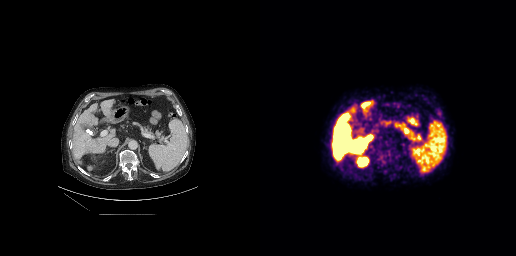
Coordinates are pixels of the whole 516×256 image, on the PET (right) panel. (showing 3 of 4 foci) PSMA-avid tumor lesion bounding boxes (x1, y1, x2, y2): x1=378 y1=148 x2=392 y2=168 / x1=435 y1=107 x2=442 y2=118 / x1=383 y1=168 x2=389 y2=172. Paired axial CT (left) and PSMA PET (right), [18F]PSMA-1007 tracer. Acquired on GE Discovery 690. Slice 145 of 263. PET matrix 256×256, 2.7 mm in-plane voxel size.